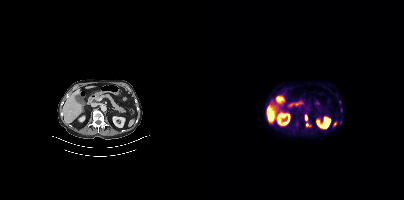
{"modality":"PSMA PET/CT","view":"axial","tracer":"18F","image_size":[404,200],"boxes_on":"pet_panel","coord_format":"x0,y0,x1,y1","lesion_bboxes":[[305,115,310,126]],"small_foci_centers":[[341,110],[340,122]]}